modality: PSMA PET/CT | tracer: 18F-PSMA | view: axial | PET matrix: 256×256
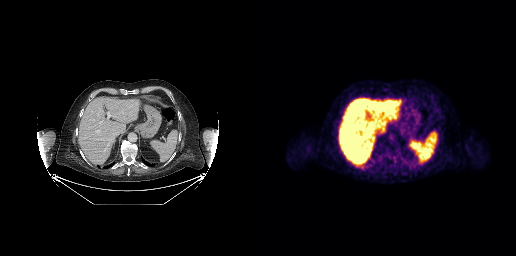
No PSMA-avid tumor lesions on this slice.